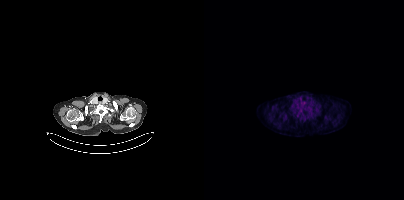
Findings: Coordinates are pixels of the whole 404×200 image, on the PET (right) panel. Small PSMA-avid focus (2 to 4 PET voxels across) near (center x, center y): (297, 115).
- Paired axial CT (left) and PSMA PET (right), 18F-PSMA tracer
- acquired on Siemens Biograph mCT Flow 20
- slice 351 of 425
- PET matrix 200×200, 4.1 mm in-plane voxel size